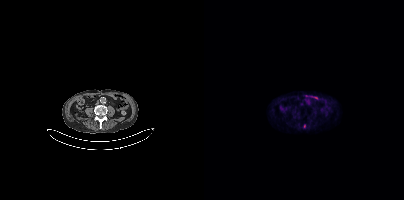
Coordinates are pixels of the whole 404×200 image, on the PET (right) panel. Small PSMA-avid focus (2 to 4 PET voxels across) near (center x, center y): (304, 126).